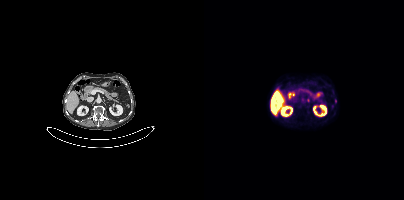
Coordinates are pixels of the whole 404×200 image, on the PET (right) panel. PSMA-avid tumor lesion bounding box (x0, y0)-(x1, y1): (306, 98)-(309, 102).